- Two-panel axial: CT | PSMA PET, 18F-PSMA tracer
- slice 41 of 135
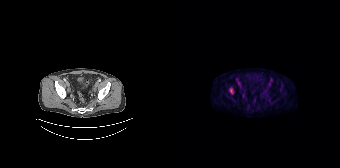
Findings: Coordinates are pixels of the whole 340×168 image, on the PET (right) panel. (showing 1 of 2 foci) PSMA-avid tumor lesion bounding box (x1, y1, x2, y2): x1=229 y1=88 x2=233 y2=93.